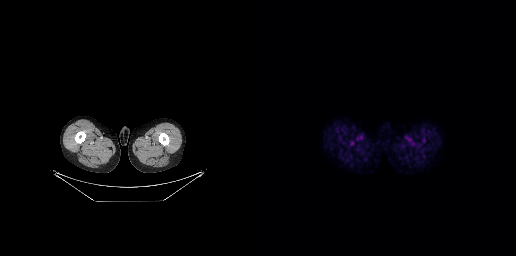
Negative for PSMA-avid disease on this slice.